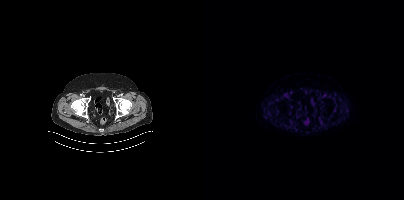
No tumor lesions annotated on this slice. Two-panel axial: CT | PSMA PET, 18F tracer. PET matrix 200×200, 4.1 mm in-plane voxel size.